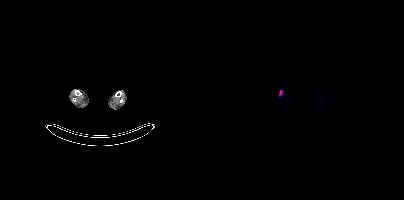
Coordinates are pixels of the whole 404×200 image, on the PET (right) panel. PSMA-avid tumor lesion bounding box (x1, y1, x2, y2): x1=279 y1=90 x2=282 y2=95.